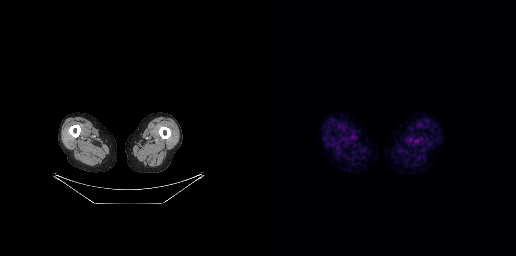
No tumor lesions annotated on this slice.